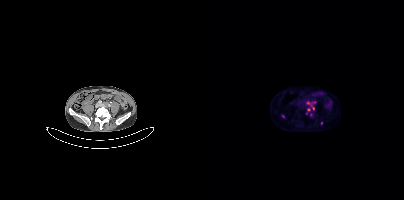
Findings: Coordinates are pixels of the whole 404×200 image, on the PET (right) panel. (showing 4 of 5 foci) PSMA-avid tumor lesion bounding box (x1, y1, x2, y2): x1=307 y1=102 x2=311 y2=105. Small PSMA-avid foci (2 to 4 PET voxels across) near (center x, center y): (313, 108); (308, 109); (321, 123).
- Left: CT. Right: PSMA PET, same axial level, 68Ga tracer